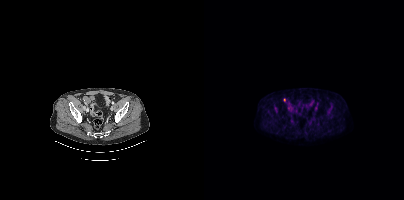
Coordinates are pixels of the whole 404×200 image, on the PET (right) panel. Small PSMA-avid focus (2 to 4 PET voxels across) near (center x, center y): (284, 99). Paired axial CT (left) and PSMA PET (right), [18F]PSMA-1007 tracer. Acquired on Siemens Biograph mCT Flow 20. Slice 95 of 438. PET matrix 200×200, 4.1 mm in-plane voxel size.